Two-panel axial: CT | PSMA PET, [68Ga]Ga-PSMA-11 tracer.
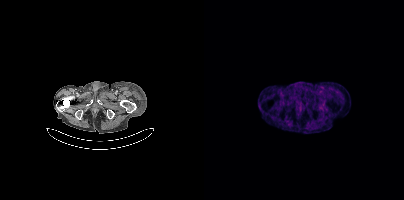
Negative for PSMA-avid disease on this slice.